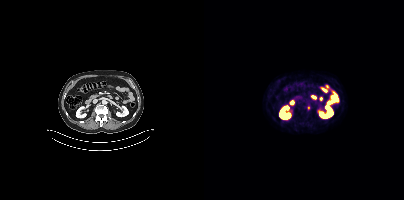
Technique: Left: CT. Right: PSMA PET, same axial level, 68Ga tracer. PET matrix 200×200, 4.1 mm in-plane voxel size.
Findings: Coordinates are pixels of the whole 404×200 image, on the PET (right) panel. Small PSMA-avid focus (2 to 4 PET voxels across) near (center x, center y): (308, 107).